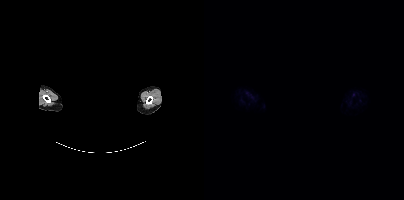
This slice has no annotated PSMA-avid lesion. Facial anatomy redacted by setting a rectangular region of the head to black. Two-panel axial: CT | PSMA PET, [18F]PSMA-1007 tracer. Slice position z = -911 mm.